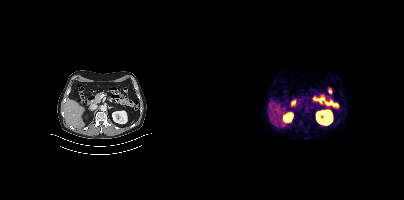
{"modality":"PSMA PET/CT","view":"axial","tracer":"[68Ga]Ga-PSMA-11","image_size":[404,200],"boxes_on":"pet_panel","coord_format":"x0,y0,x1,y1","psma_avid_lesions":false}